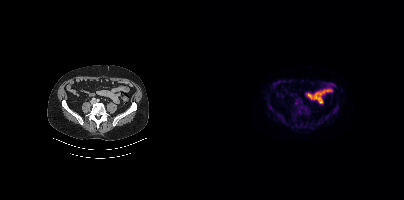
Two-panel axial: CT | PSMA PET, [18F]PSMA-1007 tracer. Coordinates are pixels of the whole 404×200 image, on the PET (right) panel. PSMA-avid tumor lesion bounding boxes (x0, y0)-(x1, y1): (295, 101)-(306, 114) / (266, 99)-(274, 111) / (332, 108)-(336, 112) / (322, 115)-(328, 120) / (293, 117)-(296, 121). Small PSMA-avid foci (2 to 4 PET voxels across) near (center x, center y): (282, 118) / (337, 105).